Two-panel axial: CT | PSMA PET, [18F]PSMA-1007 tracer. Acquired on Siemens Biograph mCT Flow 20. Slice 381 of 462. PET matrix 200×200, 4.1 mm in-plane voxel size.
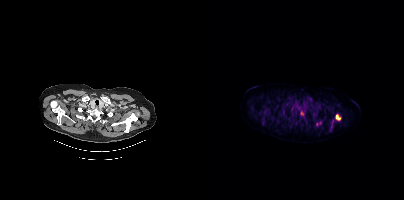
Coordinates are pixels of the whole 404×200 image, on the PET (right) panel. (showing 4 of 5 foci) PSMA-avid tumor lesion bounding boxes (x1, y1, x2, y2): x1=335 y1=114 x2=340 y2=120; x1=300 y1=110 x2=304 y2=115. Small PSMA-avid foci (2 to 4 PET voxels across) near (center x, center y): (316, 124); (320, 122).